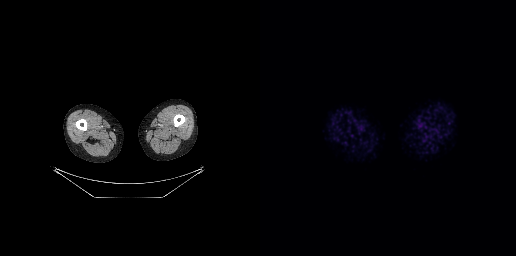
Technique: Two-panel axial: CT | PSMA PET, 68Ga-PSMA tracer.
Findings: Negative for PSMA-avid disease on this slice.